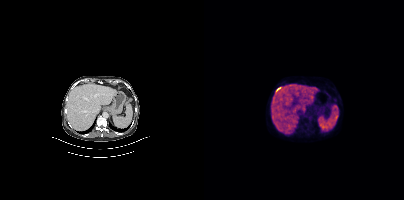
Negative for PSMA-avid disease on this slice. Two-panel axial: CT | PSMA PET, 18F tracer.